Two-panel axial: CT | PSMA PET, [18F]PSMA-1007 tracer. PET matrix 200×200, 4.1 mm in-plane voxel size.
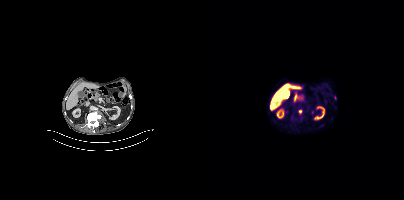
Coordinates are pixels of the whole 404×200 image, on the PET (right) panel. (showing 1 of 2 foci) Small PSMA-avid focus (2 to 4 PET voxels across) near (center x, center y): (300, 111).